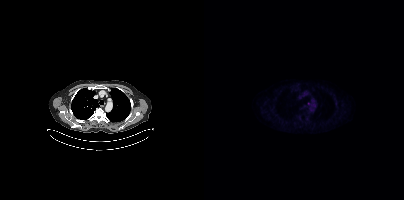
Only PSMA-avid lesion pieces thinner than 2 PET voxels on this slice (not listed). Left: CT. Right: PSMA PET, same axial level, 18F tracer. Acquired on Siemens Biograph mCT Flow 20.